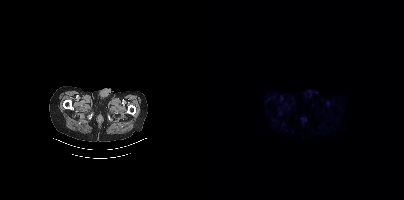
Paired axial CT (left) and PSMA PET (right), 18F-PSMA tracer. Acquired on Siemens Biograph mCT Flow 20. Slice position z = -1000 mm. This slice has no annotated PSMA-avid lesion.